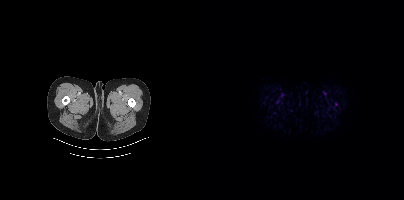
Only PSMA-avid lesion pieces thinner than 2 PET voxels on this slice (not listed). Two-panel axial: CT | PSMA PET, [18F]PSMA-1007 tracer. Acquired on Siemens Biograph mCT Flow 20. PET matrix 200×200, 4.1 mm in-plane voxel size.